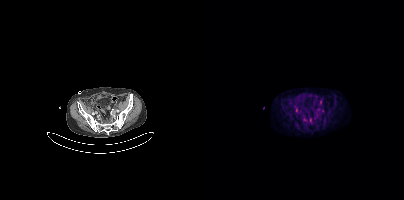
Paired axial CT (left) and PSMA PET (right), 18F-PSMA tracer. Coordinates are pixels of the whole 404×200 image, on the PET (right) panel. PSMA-avid tumor lesion bounding box (x1, y1, x2, y2): x1=295 y1=108 x2=297 y2=112. Small PSMA-avid focus (2 to 4 PET voxels across) near (center x, center y): (310, 120).